Left: CT. Right: PSMA PET, same axial level, 18F tracer. Acquired on Siemens Biograph mCT Flow 20.
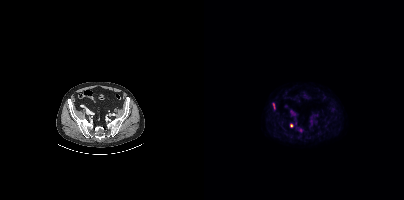
Coordinates are pixels of the whole 404×200 image, on the PET (right) panel. PSMA-avid tumor lesion bounding boxes (partial; 1 more focus not listed):
| # | x0 | y0 | x1 | y1 |
|---|---|---|---|---|
| 1 | 273 | 104 | 274 | 108 |
Small PSMA-avid focus (2 to 4 PET voxels across) near (center x, center y): (291, 125).